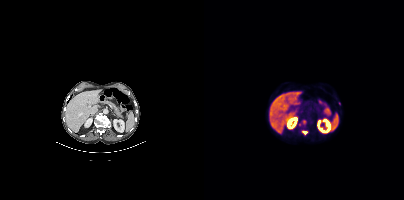
Findings: Coordinates are pixels of the whole 404×200 image, on the PET (right) panel. (showing 3 of 4 foci) PSMA-avid tumor lesion bounding box (x0, y0)-(x1, y1): (302, 131)-(308, 133). Small PSMA-avid foci (2 to 4 PET voxels across) near (center x, center y): (339, 103) / (304, 121).
- Left: CT. Right: PSMA PET, same axial level, 18F-PSMA tracer